Two-panel axial: CT | PSMA PET, 18F-PSMA tracer. Slice position z = -910 mm. Privacy masking over the head, with the pixels inside a rectangle set to black.
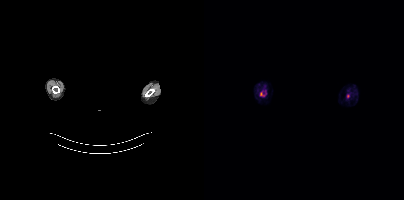
This slice has no annotated PSMA-avid lesion.